Paired axial CT (left) and PSMA PET (right), 18F-PSMA tracer. Acquired on Siemens Biograph mCT Flow 20. PET matrix 200×200, 4.1 mm in-plane voxel size.
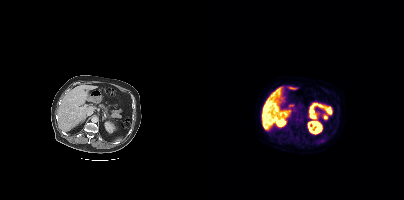
This slice has no annotated PSMA-avid lesion.